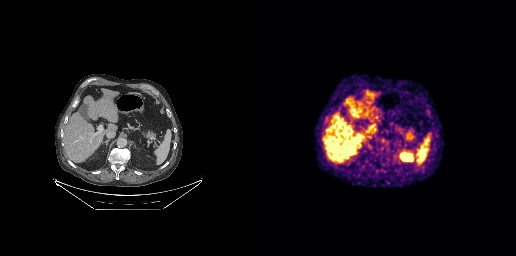
- Left: CT. Right: PSMA PET, same axial level, 18F tracer
Findings: Coordinates are pixels of the whole 516×256 image, on the PET (right) panel. PSMA-avid tumor lesion bounding box (x1, y1, x2, y2): x1=427 y1=110 x2=429 y2=115.